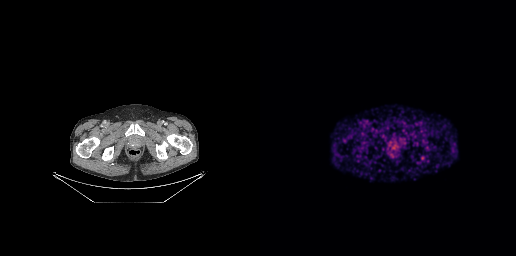
{"modality":"PSMA PET/CT","view":"axial","tracer":"68Ga","image_size":[516,256],"boxes_on":"pet_panel","coord_format":"x0,y0,x1,y1","partial":true,"lesion_bboxes":[]}